modality: PSMA PET/CT | tracer: 18F-PSMA | view: axial
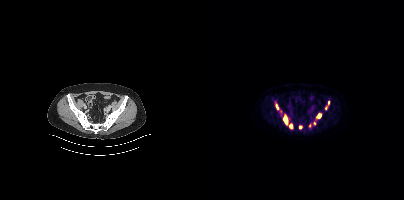
Coordinates are pixels of the whole 404×200 image, on the PET (right) panel. (showing 9 of 10 foci) PSMA-avid tumor lesion bounding boxes (x0,y0,x1,y1): [283,114,288,125], [316,113,321,118], [289,124,292,128], [275,104,278,109]. Small PSMA-avid foci (2 to 4 PET voxels across) near (center x, center y): (300, 126), (328, 102), (325, 108), (314, 123), (309, 125).